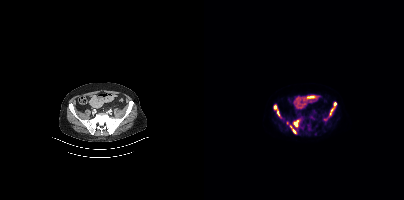
Left: CT. Right: PSMA PET, same axial level, 18F tracer. Acquired on Siemens Biograph mCT Flow 20. Slice position z = -184 mm.
Coordinates are pixels of the whole 404×200 image, on the PET (right) panel. PSMA-avid tumor lesion bounding boxes (partial; 1 more focus not listed):
| # | x0 | y0 | x1 | y1 |
|---|---|---|---|---|
| 1 | 274 | 105 | 279 | 115 |
| 2 | 293 | 120 | 298 | 126 |
| 3 | 330 | 102 | 336 | 115 |
| 4 | 290 | 125 | 296 | 133 |